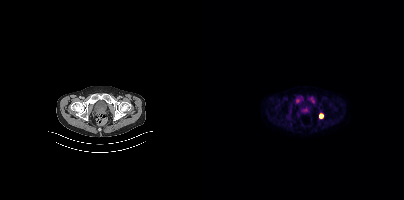
- Two-panel axial: CT | PSMA PET, 18F tracer
- acquired on Siemens Biograph mCT Flow 20
- slice 65 of 413
Findings: Coordinates are pixels of the whole 404×200 image, on the PET (right) panel. PSMA-avid tumor lesion bounding boxes (x0,y0,x1,y1): [309,97,315,103], [319,114,323,118].